modality: PSMA PET/CT | tracer: 18F-PSMA | view: axial | PET matrix: 200×200
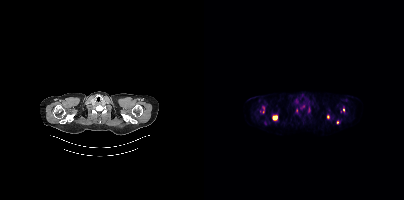
Coordinates are pixels of the whole 404×200 image, on the PET (right) panel. (showing 3 of 4 foci) PSMA-avid tumor lesion bounding box (x0,y0,x1,y1): [272,115,277,119]. Small PSMA-avid foci (2 to 4 PET voxels across) near (center x, center y): (328, 116); (343, 110).